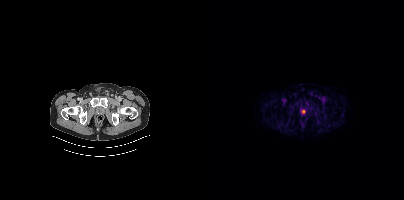
Coordinates are pixels of the whole 404×200 image, on the PET (right) panel. PSMA-avid tumor lesion bounding box (x0,y0,x1,y1): [301,109,305,113].